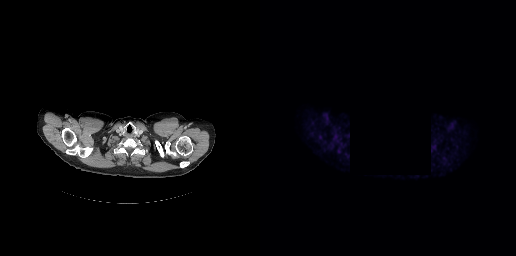
redaction: privacy mask (black rectangle) | modality: PSMA PET/CT | tracer: 18F | view: axial | PET matrix: 256×256
This slice has no annotated PSMA-avid lesion.